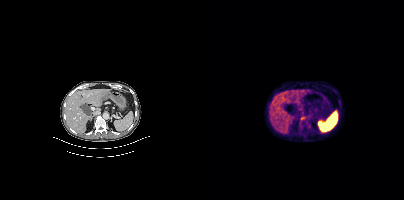
Technique: Paired axial CT (left) and PSMA PET (right), 18F tracer. slice position z = -194 mm.
Findings: Coordinates are pixels of the whole 404×200 image, on the PET (right) panel. PSMA-avid tumor lesion bounding box (x0, y0)-(x1, y1): (299, 115)-(310, 126).